Technique: Left: CT. Right: PSMA PET, same axial level, [18F]PSMA-1007 tracer. PET matrix 200×200, 4.1 mm in-plane voxel size.
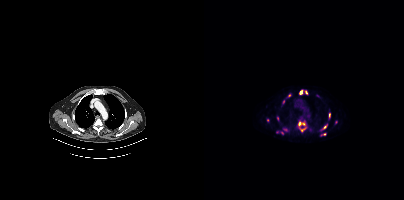
Findings: Coordinates are pixels of the whole 404×200 image, on the PET (right) panel. (showing 8 of 11 foci) PSMA-avid tumor lesion bounding box (x0,y0,x1,y1): [298,122,305,125]. Small PSMA-avid foci (2 to 4 PET voxels across) near (center x, center y): (301, 92) (325, 126) (302, 130) (324, 134) (329, 115) (306, 92) (277, 117).